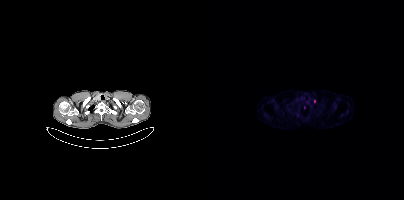
{"image_size":[404,200],"boxes_on":"pet_panel","coord_format":"x0,y0,x1,y1","partial":true,"lesion_bboxes":[],"small_foci_centers":[[304,107]],"modality":"PSMA PET/CT","view":"axial","tracer":"[68Ga]Ga-PSMA-11"}